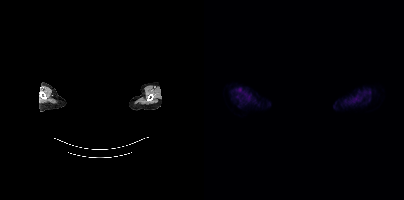
Technique: Paired axial CT (left) and PSMA PET (right), 18F-PSMA tracer. slice position z = 572 mm.
Note: Facial anatomy redacted by setting a rectangular region of the head to black.
Findings: Negative for PSMA-avid disease on this slice.